Paired axial CT (left) and PSMA PET (right), 68Ga-PSMA tracer. Acquired on Siemens Biograph 64-4R TruePoint. Slice 83 of 195. PET matrix 168×168, 4.1 mm in-plane voxel size.
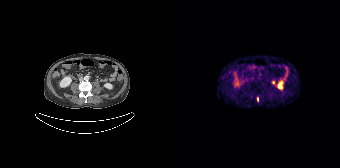
Coordinates are pixels of the whole 340×168 image, on the PET (right) panel. PSMA-avid tumor lesion bounding box (x1, y1, x2, y2): x1=257 y1=97 x2=258 y2=101.